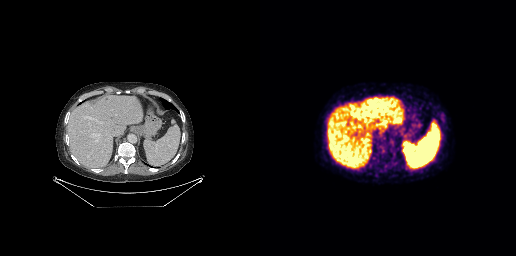
{"image_size":[516,256],"boxes_on":"pet_panel","coord_format":"x0,y0,x1,y1","psma_avid_lesions":false,"modality":"PSMA PET/CT","view":"axial","tracer":"18F-PSMA"}